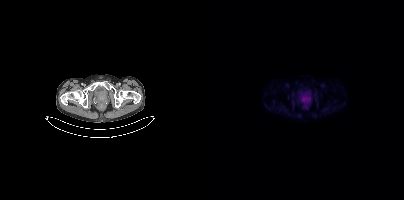
{"modality":"PSMA PET/CT","view":"axial","tracer":"18F","image_size":[404,200],"boxes_on":"pet_panel","coord_format":"x0,y0,x1,y1","lesion_bboxes":[[301,95,311,102]]}